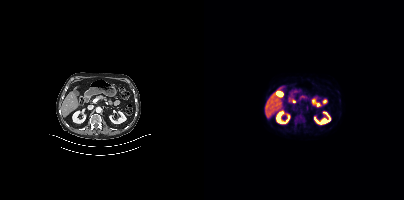
Left: CT. Right: PSMA PET, same axial level, 18F-PSMA tracer. Acquired on Siemens Biograph mCT Flow 20. PET matrix 200×200, 4.1 mm in-plane voxel size. Negative for PSMA-avid disease on this slice.